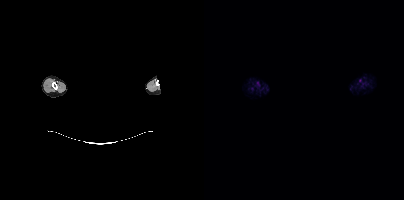
{"image_size":[404,200],"boxes_on":"pet_panel","coord_format":"x0,y0,x1,y1","psma_avid_lesions":false,"de-identification":"face masked with black rectangle","modality":"PSMA PET/CT","view":"axial","tracer":"18F"}